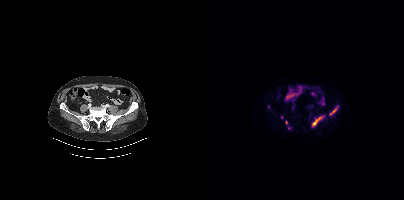
Coordinates are pixels of the whole 404×200 image, on the PET (right) panel. (showing 4 of 6 foci) PSMA-avid tumor lesion bounding boxes (x0, y0)-(x1, y1): (312, 115)-(324, 125) | (330, 105)-(338, 115). Small PSMA-avid foci (2 to 4 PET voxels across) near (center x, center y): (268, 106) | (281, 117).